Technique: Two-panel axial: CT | PSMA PET, [68Ga]Ga-PSMA-11 tracer. slice 101 of 429.
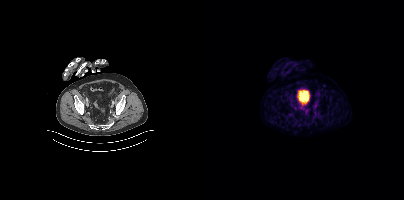
Findings: This slice has no annotated PSMA-avid lesion.